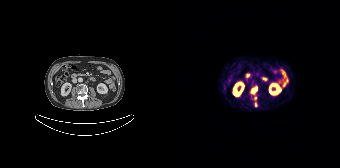
{"modality":"PSMA PET/CT","view":"axial","tracer":"68Ga-PSMA","image_size":[340,168],"boxes_on":"pet_panel","coord_format":"x0,y0,x1,y1","lesion_bboxes":[[252,86,257,93]],"small_foci_centers":[[255,105],[255,97]]}